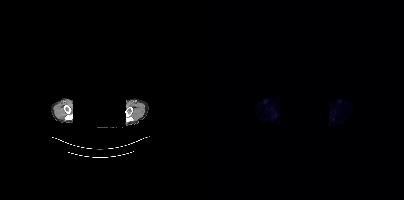
modality: PSMA PET/CT | tracer: 18F-PSMA | view: axial | redaction: facial region redacted
No tumor lesions annotated on this slice.